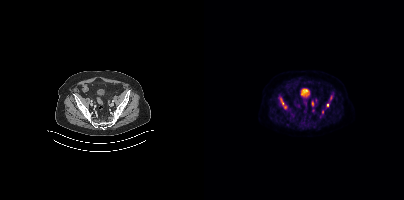
Findings: Coordinates are pixels of the whole 404×200 image, on the PET (right) panel. (showing 5 of 6 foci) PSMA-avid tumor lesion bounding boxes (x0, y0)-(x1, y1): (280, 98)-(286, 108); (311, 101)-(314, 106); (330, 95)-(332, 99). Small PSMA-avid foci (2 to 4 PET voxels across) near (center x, center y): (327, 105); (322, 111).
Technique: Left: CT. Right: PSMA PET, same axial level, [18F]PSMA-1007 tracer. acquired on Siemens Biograph mCT Flow 20.